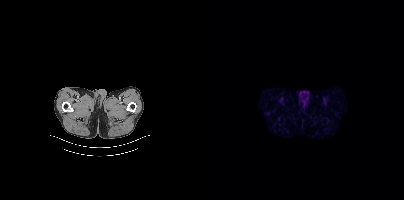
No PSMA-avid tumor lesions on this slice. Left: CT. Right: PSMA PET, same axial level, 18F-PSMA tracer.